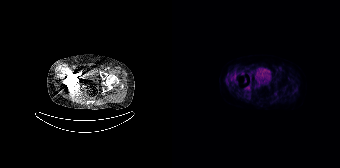
Two-panel axial: CT | PSMA PET, [18F]PSMA-1007 tracer. Acquired on Siemens Biograph 64-4R TruePoint. Slice position z = -1586 mm. PET matrix 168×168, 4.1 mm in-plane voxel size. Negative for PSMA-avid disease on this slice.